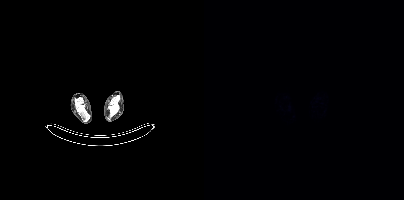
No PSMA-avid tumor lesions on this slice.
modality: PSMA PET/CT | tracer: 18F | view: axial | PET matrix: 200×200